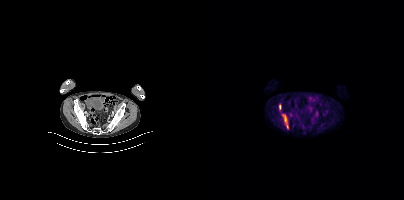
Paired axial CT (left) and PSMA PET (right), 18F-PSMA tracer. Coordinates are pixels of the whole 404×200 image, on the PET (right) panel. PSMA-avid tumor lesion bounding boxes (x0,y0,x1,y1): [285,123,288,128]; [279,104,281,109].